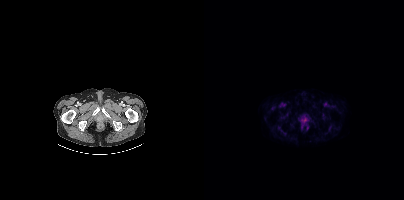
No tumor lesions annotated on this slice.
modality: PSMA PET/CT | tracer: 18F | view: axial